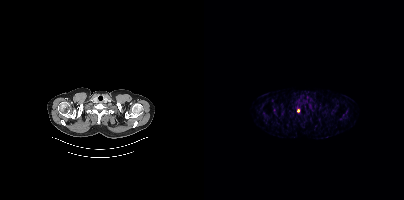
{"modality":"PSMA PET/CT","view":"axial","tracer":"68Ga-PSMA","image_size":[404,200],"boxes_on":"pet_panel","coord_format":"x0,y0,x1,y1","lesion_bboxes":[],"small_foci_centers":[[298,110]]}